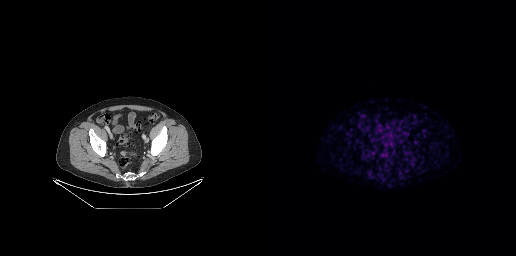
Findings: Negative for PSMA-avid disease on this slice.
- Paired axial CT (left) and PSMA PET (right), [68Ga]Ga-PSMA-11 tracer
- PET matrix 256×256, 2.7 mm in-plane voxel size